- Left: CT. Right: PSMA PET, same axial level, [18F]PSMA-1007 tracer
- slice position z = -676 mm
- PET matrix 256×256, 2.7 mm in-plane voxel size
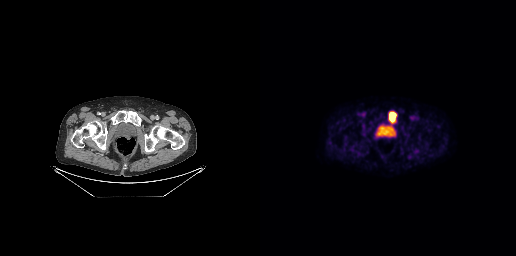
Findings: Coordinates are pixels of the whole 516×256 image, on the PET (right) panel. PSMA-avid tumor lesion bounding box (x1, y1, x2, y2): x1=389 y1=112 x2=396 y2=122.